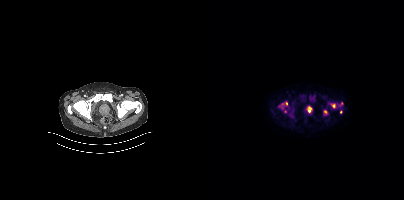
Technique: Left: CT. Right: PSMA PET, same axial level, 18F-PSMA tracer. PET matrix 200×200, 4.1 mm in-plane voxel size.
Findings: Coordinates are pixels of the whole 404×200 image, on the PET (right) panel. PSMA-avid tumor lesion bounding boxes (x0,y0,x1,y1): [278,102,287,113]; [307,106,311,112]; [331,103,335,108]; [324,110,327,114]. Small PSMA-avid foci (2 to 4 PET voxels across) near (center x, center y): (340, 112); (341, 103).